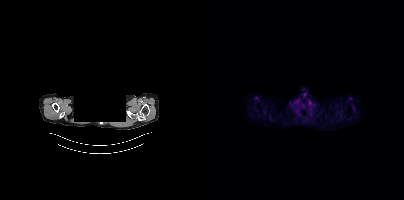
Technique: Left: CT. Right: PSMA PET, same axial level, 18F tracer.
Note: Privacy masking over the head, with the pixels inside a rectangle set to black.
Findings: No tumor lesions annotated on this slice.